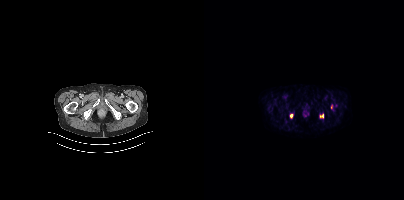
modality: PSMA PET/CT | tracer: 18F-PSMA | view: axial | PET matrix: 200×200
Coordinates are pixels of the whole 404×200 image, on the PET (right) panel. (showing 2 of 3 foci) Small PSMA-avid foci (2 to 4 PET voxels across) near (center x, center y): (321, 115) / (291, 115).